- Paired axial CT (left) and PSMA PET (right), 18F-PSMA tracer
- slice position z = -350 mm
- PET matrix 200×200, 4.1 mm in-plane voxel size
- de-identified by setting a box covering the face to black before release
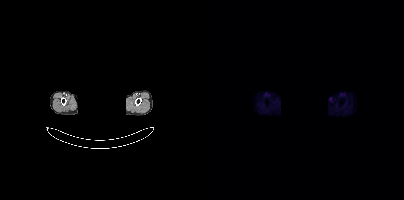
Findings: This slice has no annotated PSMA-avid lesion.